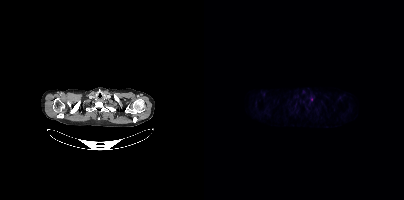
Coordinates are pixels of the whole 404×200 image, on the PET (right) panel. Small PSMA-avid focus (2 to 4 PET voxels across) near (center x, center y): (311, 99).